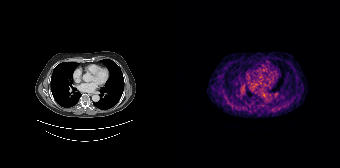
No PSMA-avid tumor lesions on this slice.